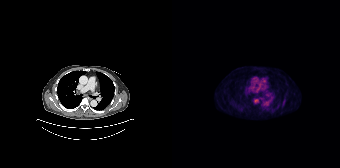
Findings: Coordinates are pixels of the whole 340×168 image, on the PET (right) panel. PSMA-avid tumor lesion bounding box (x0, y0)-(x1, y1): (254, 99)-(258, 103).
- Two-panel axial: CT | PSMA PET, 18F tracer
- acquired on Siemens Biograph 64-4R TruePoint
- PET matrix 168×168, 4.1 mm in-plane voxel size